modality: PSMA PET/CT | tracer: 18F | view: axial
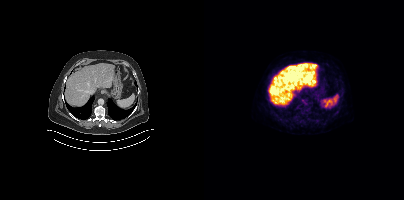
Coordinates are pixels of the whole 404×200 image, on the PET (right) panel. Small PSMA-avid focus (2 to 4 PET voxels across) near (center x, center y): (340, 96).